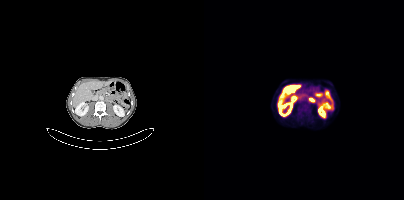
No PSMA-avid tumor lesions on this slice. Paired axial CT (left) and PSMA PET (right), 18F-PSMA tracer. Acquired on Siemens Biograph mCT Flow 20. PET matrix 200×200, 4.1 mm in-plane voxel size.